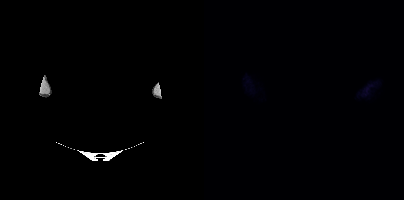
Negative for PSMA-avid disease on this slice.
redaction: rectangular block over head set to black | modality: PSMA PET/CT | tracer: 18F | view: axial | PET matrix: 200×200